modality: PSMA PET/CT | tracer: 68Ga-PSMA | view: axial
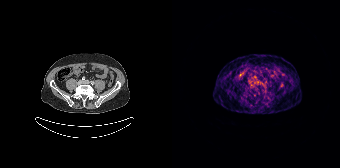
Coordinates are pixels of the whole 340×168 image, on the PET (right) panel. Small PSMA-avid focus (2 to 4 PET voxels across) near (center x, center y): (249, 81).